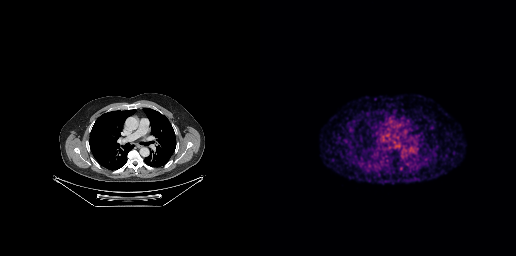
This slice has no annotated PSMA-avid lesion. Two-panel axial: CT | PSMA PET, 68Ga-PSMA tracer.